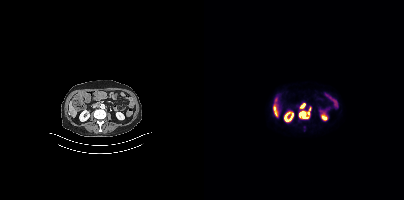
{"modality":"PSMA PET/CT","view":"axial","tracer":"18F-PSMA","image_size":[404,200],"boxes_on":"pet_panel","coord_format":"x0,y0,x1,y1","lesion_bboxes":[[299,107,310,118],[300,104,305,108]]}